Technique: Paired axial CT (left) and PSMA PET (right), 18F-PSMA tracer. acquired on Siemens Biograph mCT Flow 20. slice 362 of 448.
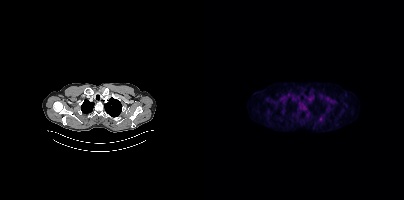
Findings: Coordinates are pixels of the whole 404×200 image, on the PET (right) panel. Small PSMA-avid focus (2 to 4 PET voxels across) near (center x, center y): (320, 119).